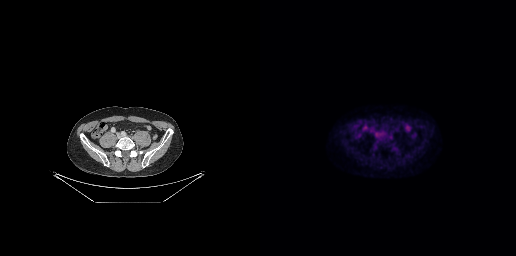
- Two-panel axial: CT | PSMA PET, [18F]PSMA-1007 tracer
Findings: Coordinates are pixels of the whole 516×256 image, on the PET (right) panel. PSMA-avid tumor lesion bounding box (x0, y0)-(x1, y1): (389, 135)-(392, 139).